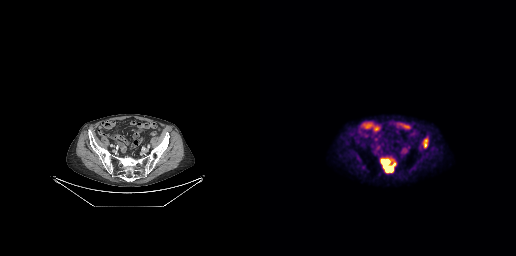
Left: CT. Right: PSMA PET, same axial level, [18F]PSMA-1007 tracer. Slice position z = -616 mm. PET matrix 256×256, 2.7 mm in-plane voxel size.
Coordinates are pixels of the whole 516×256 image, on the PET (right) panel. PSMA-avid tumor lesion bounding boxes:
| # | x0 | y0 | x1 | y1 |
|---|---|---|---|---|
| 1 | 381 | 159 | 395 | 172 |
| 2 | 424 | 139 | 427 | 147 |